- Two-panel axial: CT | PSMA PET, [18F]PSMA-1007 tracer
- slice 135 of 263
- PET matrix 256×256, 2.7 mm in-plane voxel size
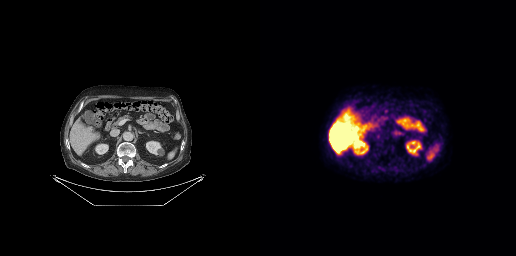
Findings: Negative for PSMA-avid disease on this slice.